Two-panel axial: CT | PSMA PET, [18F]PSMA-1007 tracer. Acquired on Siemens Biograph mCT Flow 20.
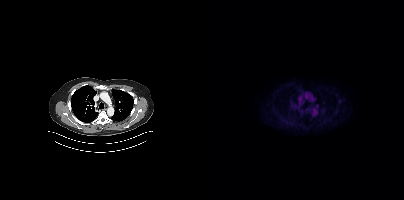
Coordinates are pixels of the whole 404×200 image, on the PET (right) panel. Small PSMA-avid focus (2 to 4 PET voxels across) near (center x, center y): (317, 105).